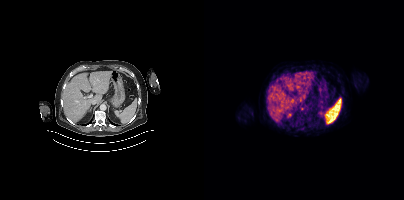
Two-panel axial: CT | PSMA PET, 68Ga-PSMA tracer. PET matrix 200×200, 4.1 mm in-plane voxel size. Only PSMA-avid lesion pieces thinner than 2 PET voxels on this slice (not listed).